Left: CT. Right: PSMA PET, same axial level, 18F-PSMA tracer. Acquired on Siemens Biograph mCT Flow 20. Privacy masking over the head, with the pixels inside a rectangle set to black.
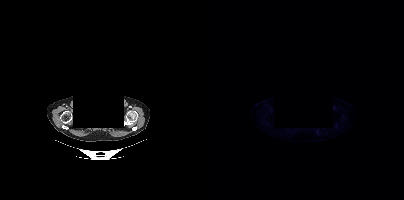
No tumor lesions annotated on this slice.